Left: CT. Right: PSMA PET, same axial level, [18F]PSMA-1007 tracer. Acquired on Siemens Biograph mCT Flow 20. Slice position z = 512 mm. PET matrix 200×200, 4.1 mm in-plane voxel size. De-identified by setting a box covering the face to black before release.
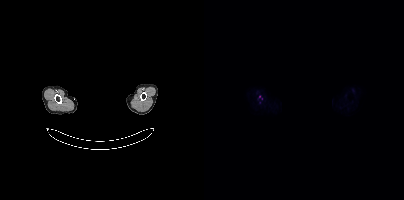
Coordinates are pixels of the whole 404×200 image, on the PET (right) panel. (showing 1 of 2 foci) Small PSMA-avid focus (2 to 4 PET voxels across) near (center x, center y): (259, 96).